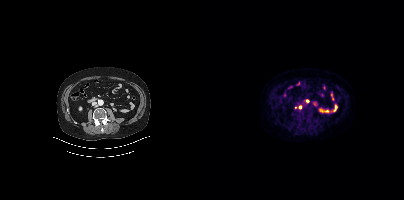
Coordinates are pixels of the whole 404×200 image, on the PET (right) panel. Small PSMA-avid foci (2 to 4 PET voxels across) near (center x, center y): (295, 107) | (300, 107) | (307, 100).